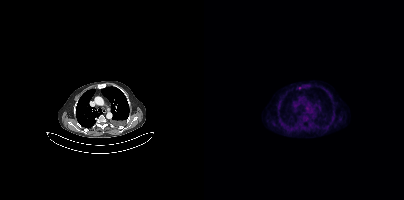
- Left: CT. Right: PSMA PET, same axial level, 18F-PSMA tracer
- acquired on Siemens Biograph mCT Flow 20
- PET matrix 200×200, 4.1 mm in-plane voxel size
Findings: Coordinates are pixels of the whole 404×200 image, on the PET (right) panel. Small PSMA-avid focus (2 to 4 PET voxels across) near (center x, center y): (299, 87).